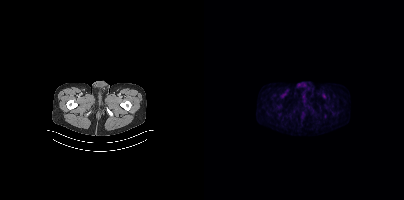
{"image_size":[404,200],"boxes_on":"pet_panel","coord_format":"x0,y0,x1,y1","psma_avid_lesions":false,"modality":"PSMA PET/CT","view":"axial","tracer":"18F-PSMA"}